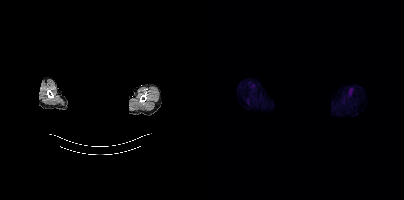
{"image_size":[404,200],"boxes_on":"pet_panel","coord_format":"x0,y0,x1,y1","psma_avid_lesions":false,"redaction":"face masked with black rectangle","modality":"PSMA PET/CT","view":"axial","tracer":"[18F]PSMA-1007"}